modality: PSMA PET/CT | tracer: [18F]PSMA-1007 | view: axial | PET matrix: 200×200
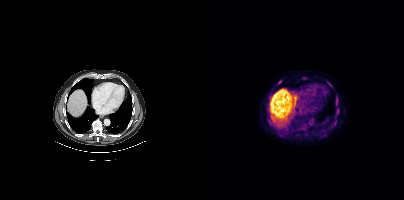
Coordinates are pixels of the whole 404×200 image, on the PET (right) panel. Small PSMA-avid foci (2 to 4 PET voxels across) near (center x, center y): (337, 98) | (338, 111) | (328, 82) | (331, 86) | (278, 83).